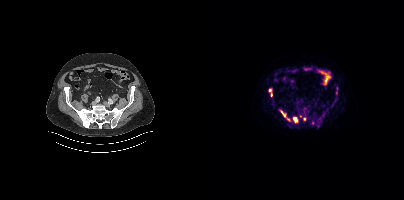
- Two-panel axial: CT | PSMA PET, 18F tracer
- acquired on Siemens Biograph mCT Flow 20
- PET matrix 200×200, 4.1 mm in-plane voxel size
Findings: Coordinates are pixels of the whole 404×200 image, on the PET (right) panel. (showing 7 of 9 foci) PSMA-avid tumor lesion bounding boxes (x0, y0)-(x1, y1): (316, 118)-(322, 124); (293, 117)-(298, 122); (281, 111)-(285, 116). Small PSMA-avid foci (2 to 4 PET voxels across) near (center x, center y): (304, 118); (288, 119); (270, 90); (271, 94).